Left: CT. Right: PSMA PET, same axial level, 18F tracer. Acquired on Siemens Biograph mCT Flow 20. PET matrix 200×200, 4.1 mm in-plane voxel size.
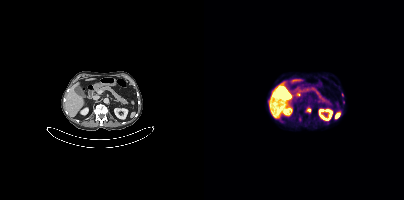
Coordinates are pixels of the whole 404×200 image, on the PET (right) panel. Small PSMA-avid foci (2 to 4 PET voxels across) near (center x, center y): (308, 109) / (342, 94) / (343, 102).